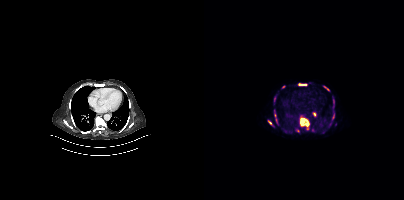
{"modality":"PSMA PET/CT","view":"axial","tracer":"[68Ga]Ga-PSMA-11","image_size":[404,200],"boxes_on":"pet_panel","coord_format":"x0,y0,x1,y1","partial":true,"lesion_bboxes":[[300,118,309,126],[299,84,306,85],[325,87,329,91],[332,114,334,118],[268,120,271,124],[273,98,275,102]],"small_foci_centers":[[276,120],[275,115],[333,102],[283,86]]}